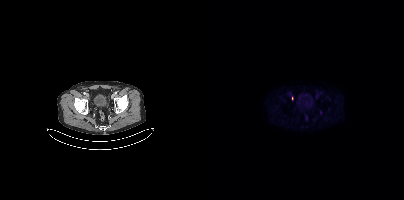
{"image_size":[404,200],"boxes_on":"pet_panel","coord_format":"x0,y0,x1,y1","psma_avid_lesions":false,"modality":"PSMA PET/CT","view":"axial","tracer":"[18F]PSMA-1007"}